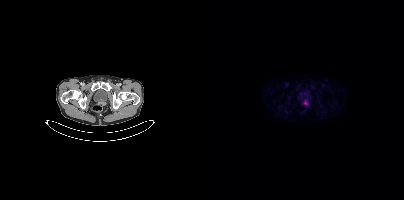
Coordinates are pixels of the whole 404×200 image, on the PET (right) panel. Small PSMA-avid focus (2 to 4 PET voxels across) near (center x, center y): (305, 103).